- Two-panel axial: CT | PSMA PET, [18F]PSMA-1007 tracer
- acquired on Siemens Biograph mCT Flow 20
- slice 6 of 454
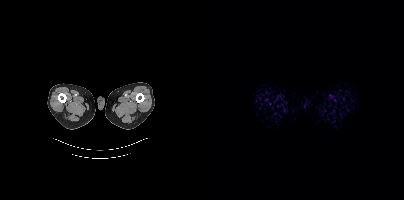
Findings: No tumor lesions annotated on this slice.